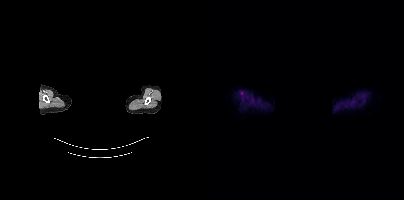
This slice has no annotated PSMA-avid lesion. The face region was removed for patient privacy by blanking a rectangle over the head. Paired axial CT (left) and PSMA PET (right), 18F-PSMA tracer. PET matrix 200×200, 4.1 mm in-plane voxel size.